Paired axial CT (left) and PSMA PET (right), [68Ga]Ga-PSMA-11 tracer. Acquired on Siemens Biograph 64-4R TruePoint. Slice 143 of 165. The face region was removed for patient privacy by blanking a rectangle over the head.
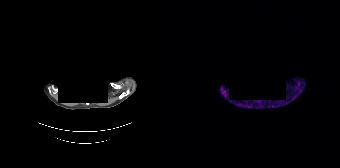
This slice has no annotated PSMA-avid lesion.